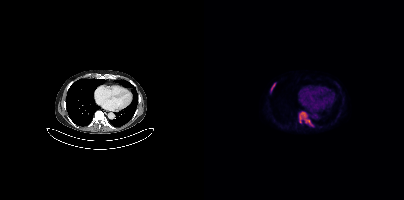
Coordinates are pixels of the whole 404×200 image, on the PET (right) panel. PSMA-avid tumor lesion bounding boxes (x0, y0)-(x1, y1): (299, 112)-(312, 125) | (271, 83)-(275, 89). Left: CT. Right: PSMA PET, same axial level, 18F-PSMA tracer. PET matrix 200×200, 4.1 mm in-plane voxel size.